Facial anatomy redacted by setting a rectangular region of the head to black.
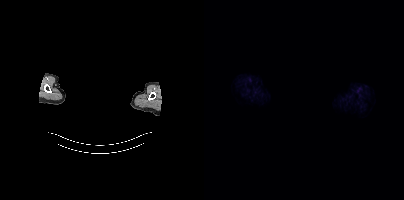
No tumor lesions annotated on this slice.